Two-panel axial: CT | PSMA PET, [68Ga]Ga-PSMA-11 tracer. Slice position z = -1223 mm.
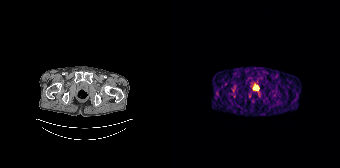
Negative for PSMA-avid disease on this slice.